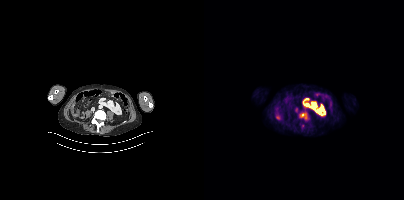
{"modality":"PSMA PET/CT","view":"axial","tracer":"18F-PSMA","image_size":[404,200],"boxes_on":"pet_panel","coord_format":"x0,y0,x1,y1","lesion_bboxes":[[300,113,306,118]]}